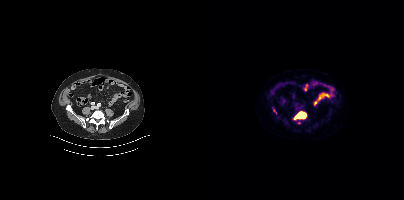
Left: CT. Right: PSMA PET, same axial level, 18F-PSMA tracer. PET matrix 200×200, 4.1 mm in-plane voxel size.
Coordinates are pixels of the whole 404×200 image, on the PET (right) panel. PSMA-avid tumor lesion bounding boxes:
| # | x0 | y0 | x1 | y1 |
|---|---|---|---|---|
| 1 | 294 | 111 | 306 | 119 |
| 2 | 273 | 109 | 276 | 113 |